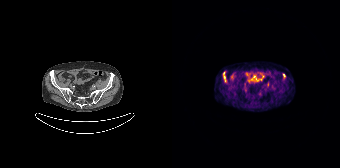
- Paired axial CT (left) and PSMA PET (right), 68Ga tracer
Findings: Coordinates are pixels of the whole 340×168 image, on the PET (right) panel. (showing 3 of 4 foci) Small PSMA-avid foci (2 to 4 PET voxels across) near (center x, center y): (284, 75) (224, 77) (223, 72).